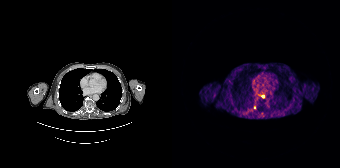
Coordinates are pixels of the whole 340×168 image, on the PET (right) panel. Small PSMA-avid foci (2 to 4 PET voxels across) near (center x, center y): (254, 107); (263, 96).